- Paired axial CT (left) and PSMA PET (right), 68Ga-PSMA tracer
- slice position z = -130 mm
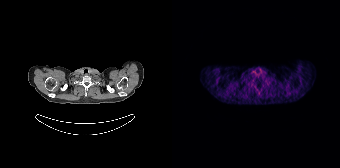
Findings: No tumor lesions annotated on this slice.